Left: CT. Right: PSMA PET, same axial level, [18F]PSMA-1007 tracer. Slice position z = -1328 mm. PET matrix 200×200, 4.1 mm in-plane voxel size.
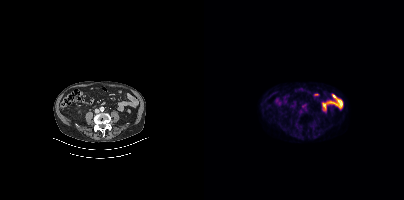
No PSMA-avid tumor lesions on this slice.